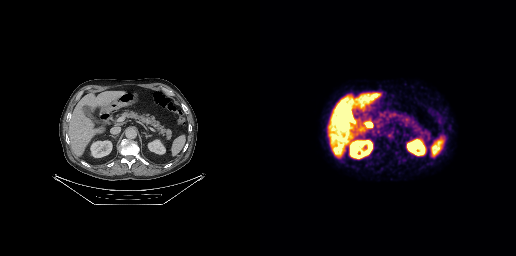
Findings: This slice has no annotated PSMA-avid lesion.
- Paired axial CT (left) and PSMA PET (right), 18F tracer
- acquired on GE Discovery 690